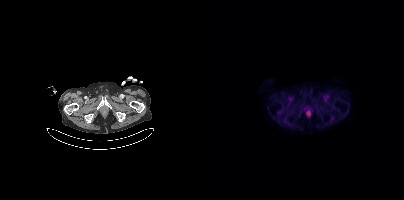
Technique: Left: CT. Right: PSMA PET, same axial level, 18F tracer. acquired on Siemens Biograph mCT Flow 20. slice 56 of 417. PET matrix 200×200, 4.1 mm in-plane voxel size.
Findings: No tumor lesions annotated on this slice.